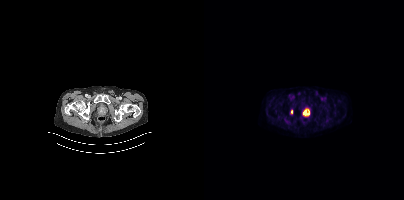
{"modality":"PSMA PET/CT","view":"axial","tracer":"[18F]PSMA-1007","image_size":[404,200],"boxes_on":"pet_panel","coord_format":"x0,y0,x1,y1","lesion_bboxes":[[303,109,309,116]],"small_foci_centers":[[291,111]]}